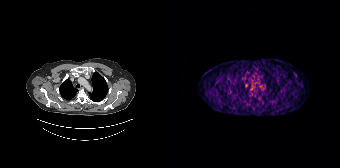
Coordinates are pixels of the whole 340×168 image, on the PET (right) panel. (showing 1 of 2 foci) Small PSMA-avid focus (2 to 4 PET voxels across) near (center x, center y): (246, 85). Left: CT. Right: PSMA PET, same axial level, 68Ga tracer. Acquired on Siemens Biograph 64-4R TruePoint.